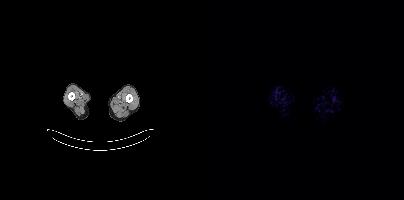
- Two-panel axial: CT | PSMA PET, 18F-PSMA tracer
- acquired on Siemens Biograph mCT Flow 20
- PET matrix 200×200, 4.1 mm in-plane voxel size
Findings: Negative for PSMA-avid disease on this slice.